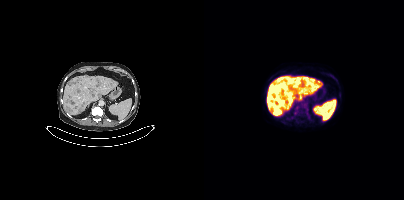
{"image_size":[404,200],"boxes_on":"pet_panel","coord_format":"x0,y0,x1,y1","lesion_bboxes":[[270,106,279,114],[269,97,275,104],[297,77,303,82]],"small_foci_centers":[[297,109]],"modality":"PSMA PET/CT","view":"axial","tracer":"18F-PSMA"}